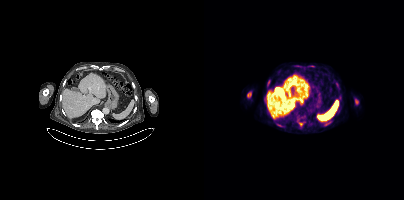
{"modality":"PSMA PET/CT","view":"axial","tracer":"18F-PSMA","image_size":[404,200],"boxes_on":"pet_panel","coord_format":"x0,y0,x1,y1","partial":true,"lesion_bboxes":[[247,92,251,97],[298,122,303,126],[355,99,358,104]]}